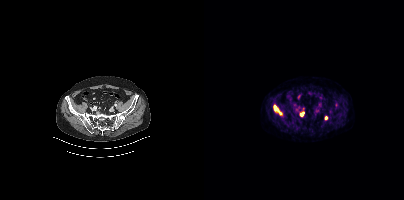
modality: PSMA PET/CT | tracer: [18F]PSMA-1007 | view: axial | PET matrix: 200×200
Coordinates are pixels of the whole 404×200 image, on the PET (right) panel. (showing 4 of 5 foci) PSMA-avid tumor lesion bounding boxes (x0,y0,x1,y1): [300,112,303,116], [274,105,276,109]. Small PSMA-avid foci (2 to 4 PET voxels across) near (center x, center y): (326, 118), (280, 113).